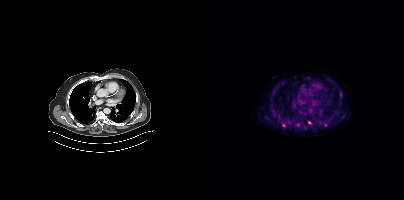
Left: CT. Right: PSMA PET, same axial level, 18F-PSMA tracer. Acquired on Siemens Biograph mCT Flow 20. Coordinates are pixels of the whole 404×200 image, on the PET (right) panel. Small PSMA-avid foci (2 to 4 PET voxels across) near (center x, center y): (309, 122); (340, 94); (284, 125); (325, 125); (298, 124).